Two-panel axial: CT | PSMA PET, 18F tracer.
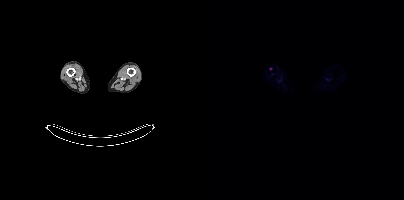
Coordinates are pixels of the whole 404×200 image, on the PET (right) panel. Small PSMA-avid focus (2 to 4 PET voxels across) near (center x, center y): (270, 68).